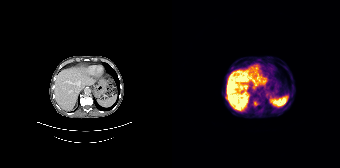
Findings: Coordinates are pixels of the whole 340×168 image, on the PET (right) panel. PSMA-avid tumor lesion bounding boxes (x1, y1, x2, y2): x1=252 y1=100 x2=259 y2=106 / x1=225 y1=96 x2=227 y2=100. Small PSMA-avid foci (2 to 4 PET voxels across) near (center x, center y): (258, 59) / (291, 77).
Technique: Paired axial CT (left) and PSMA PET (right), 68Ga tracer.